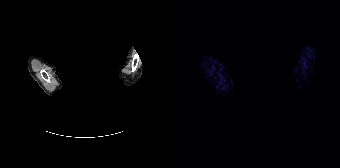
Paired axial CT (left) and PSMA PET (right), 68Ga-PSMA tracer. Acquired on Siemens Biograph 64-4R TruePoint. Slice position z = 110 mm. PET matrix 168×168, 4.1 mm in-plane voxel size. Facial anatomy redacted by setting a rectangular region of the head to black. No tumor lesions annotated on this slice.